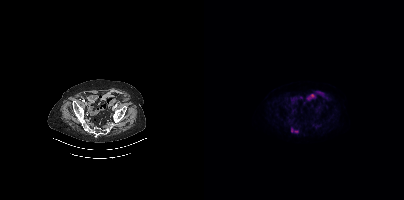
- Left: CT. Right: PSMA PET, same axial level, 18F-PSMA tracer
- slice position z = -884 mm
- PET matrix 200×200, 4.1 mm in-plane voxel size
Findings: Coordinates are pixels of the whole 404×200 image, on the PET (right) panel. PSMA-avid tumor lesion bounding box (x0,y0,x1,y1): [291,128,298,132].